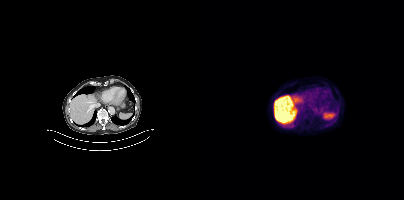
No tumor lesions annotated on this slice. Left: CT. Right: PSMA PET, same axial level, [18F]PSMA-1007 tracer. Slice position z = -595 mm. PET matrix 200×200, 4.1 mm in-plane voxel size.